Left: CT. Right: PSMA PET, same axial level, 18F tracer. Acquired on Siemens Biograph mCT Flow 20. Slice position z = -963 mm.
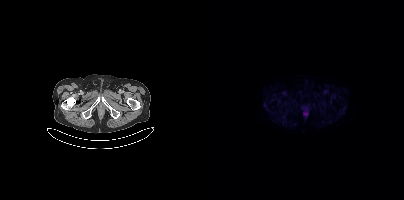
No tumor lesions annotated on this slice.